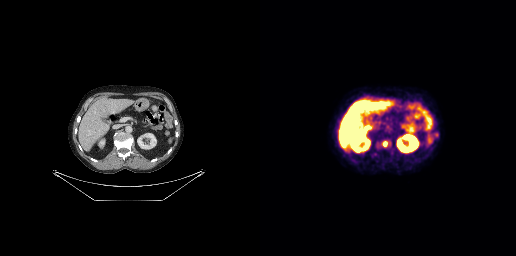
modality: PSMA PET/CT | tracer: 18F-PSMA | view: axial
Coordinates are pixels of the whole 516×256 image, on the PET (right) panel. PSMA-avid tumor lesion bounding box (x0,y0,x1,y1): [383,142,386,146].